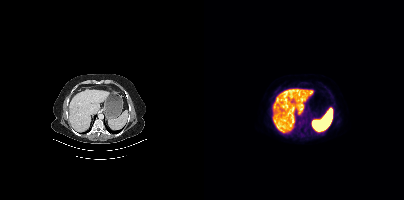
No tumor lesions annotated on this slice.